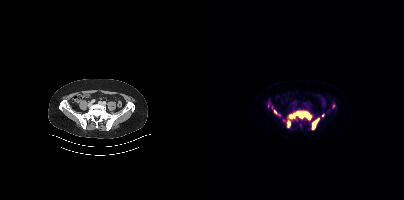
Coordinates are pixels of the whole 404×200 image, on the PET (right) panel. PSMA-avid tumor lesion bounding boxes (x0,y0,x1,y1): [289,111,311,119], [312,118,319,129], [287,120,290,127]. Small PSMA-avid foci (2 to 4 PET voxels across) near (center x, center y): (275, 111), (323, 115), (333, 106).